modality: PSMA PET/CT | tracer: 18F | view: axial | PET matrix: 200×200
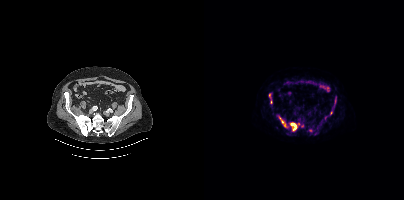
Coordinates are pixels of the whole 404×200 image, on the PET (right) panel. (showing 7 of 8 foci) PSMA-avid tumor lesion bounding boxes (x1, y1, x2, y2): x1=290 y1=122 x2=299 y2=131 | x1=279 y1=117 x2=286 y2=127. Small PSMA-avid foci (2 to 4 PET voxels across) near (center x, center y): (269, 95) | (331, 113) | (271, 102) | (310, 130) | (302, 125).